modality: PSMA PET/CT | tracer: [18F]PSMA-1007 | view: axial
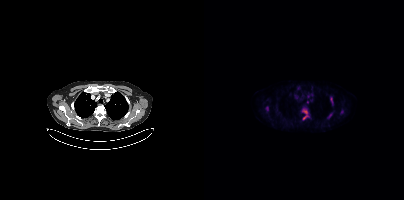
Coordinates are pixels of the whole 404×200 image, on the PET (right) panel. (showing 5 of 6 foci) PSMA-avid tumor lesion bounding boxes (x0,y0,x1,y1): [330,97,332,102]; [303,110,307,113]; [303,115,307,119]. Small PSMA-avid foci (2 to 4 PET voxels across) near (center x, center y): (330, 115); (307, 101).